modality: PSMA PET/CT | tracer: 18F | view: axial | PET matrix: 200×200
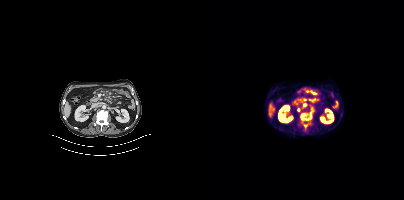
Coordinates are pixels of the whole 404×200 image, on the PET (right) panel. PSMA-avid tumor lesion bounding box (x1, y1, x2, y2): x1=300 y1=113 x2=312 y2=130. Small PSMA-avid foci (2 to 4 PET voxels across) near (center x, center y): (304, 104); (298, 109).